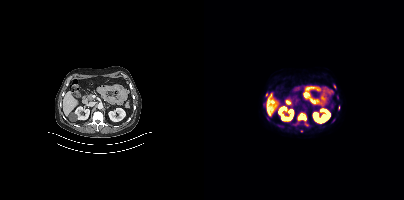
{"image_size":[404,200],"boxes_on":"pet_panel","coord_format":"x0,y0,x1,y1","partial":true,"lesion_bboxes":[[297,114,306,121]],"small_foci_centers":[[334,86],[266,94],[333,120]],"modality":"PSMA PET/CT","view":"axial","tracer":"[18F]PSMA-1007"}